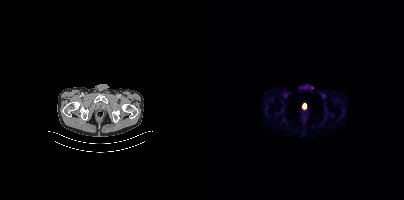
Technique: Two-panel axial: CT | PSMA PET, 18F-PSMA tracer. PET matrix 200×200, 4.1 mm in-plane voxel size.
Findings: No tumor lesions annotated on this slice.